Left: CT. Right: PSMA PET, same axial level, 18F tracer. PET matrix 200×200, 4.1 mm in-plane voxel size.
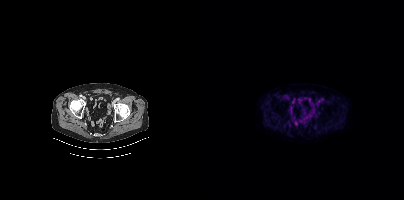
This slice has no annotated PSMA-avid lesion.